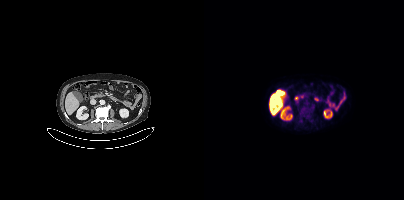
Findings: No tumor lesions annotated on this slice.
Technique: Paired axial CT (left) and PSMA PET (right), [18F]PSMA-1007 tracer. slice position z = -796 mm.